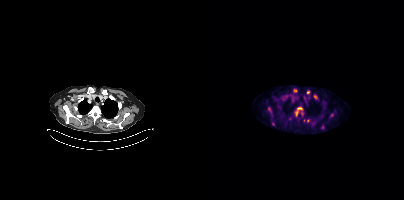
Coordinates are pixels of the whole 404×200 image, on the PET (right) panel. (showing 5 of 6 foci) PSMA-avid tumor lesion bounding boxes (x0,y0,x1,y1): [295,107,302,115], [293,89,297,92]. Small PSMA-avid foci (2 to 4 PET voxels across) near (center x, center y): (315, 96), (269, 109), (308, 92).